Privacy masking over the head, with the pixels inside a rectangle set to black. Two-panel axial: CT | PSMA PET, 68Ga-PSMA tracer. Slice 353 of 397. PET matrix 200×200, 4.1 mm in-plane voxel size.
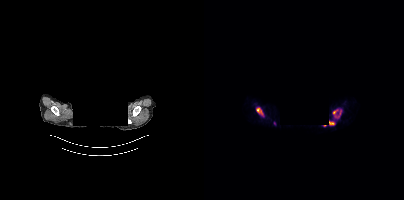
Coordinates are pixels of the whole 404×200 image, on the PET (right) panel. PSMA-avid tumor lesion bounding boxes:
| # | x0 | y0 | x1 | y1 |
|---|---|---|---|---|
| 1 | 256 | 108 | 263 | 116 |
| 2 | 333 | 110 | 340 | 115 |
| 3 | 329 | 121 | 335 | 125 |